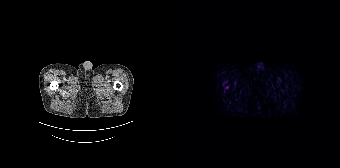
Left: CT. Right: PSMA PET, same axial level, [18F]PSMA-1007 tracer. Acquired on Siemens Biograph 64-4R TruePoint. PET matrix 168×168, 4.1 mm in-plane voxel size. Only PSMA-avid lesion pieces thinner than 2 PET voxels on this slice (not listed).